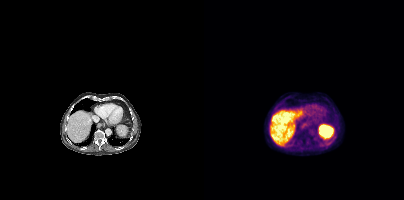
Findings: Only PSMA-avid lesion pieces thinner than 2 PET voxels on this slice (not listed).
Technique: Left: CT. Right: PSMA PET, same axial level, [18F]PSMA-1007 tracer. acquired on Siemens Biograph mCT Flow 20. slice position z = -80 mm.